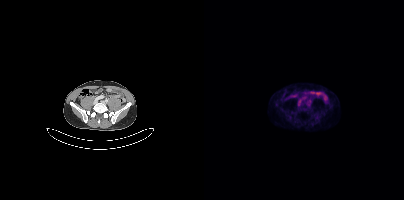
- Two-panel axial: CT | PSMA PET, 18F tracer
- acquired on Siemens Biograph mCT Flow 20
- PET matrix 200×200, 4.1 mm in-plane voxel size
Findings: Negative for PSMA-avid disease on this slice.